Technique: Left: CT. Right: PSMA PET, same axial level, 68Ga-PSMA tracer. PET matrix 256×256, 2.7 mm in-plane voxel size.
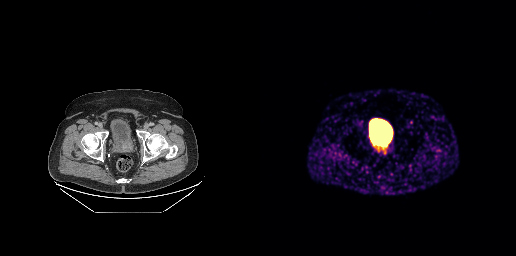
Findings: Coordinates are pixels of the whole 516×256 image, on the PET (right) panel. PSMA-avid tumor lesion bounding box (x0,y0,x1,y1): [371,134,390,153].